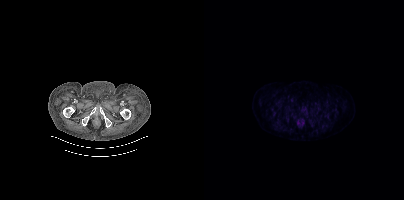
{"modality":"PSMA PET/CT","view":"axial","tracer":"[18F]PSMA-1007","image_size":[404,200],"boxes_on":"pet_panel","coord_format":"x0,y0,x1,y1","psma_avid_lesions":false}